- Two-panel axial: CT | PSMA PET, 68Ga tracer
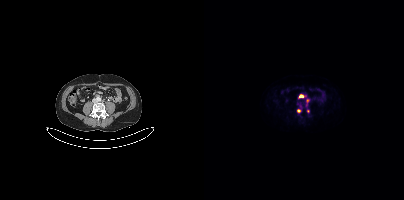
Findings: Coordinates are pixels of the whole 404×200 image, on the PET (right) panel. PSMA-avid tumor lesion bounding boxes (x0,y0,x1,y1): [306,98,309,105]; [298,95,303,98]; [298,104,302,107]. Small PSMA-avid foci (2 to 4 PET voxels across) near (center x, center y): (298, 110); (308, 111).